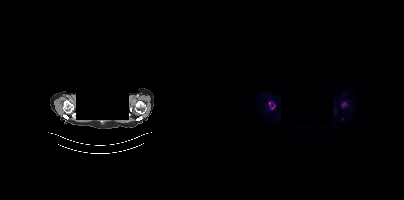
{"modality":"PSMA PET/CT","view":"axial","tracer":"18F-PSMA","image_size":[404,200],"boxes_on":"pet_panel","coord_format":"x0,y0,x1,y1","partial":true,"lesion_bboxes":[],"small_foci_centers":[[269,102]],"deidentification":"rectangular block over head set to black"}